Two-panel axial: CT | PSMA PET, 68Ga tracer. Acquired on Siemens Biograph mCT Flow 20. PET matrix 200×200, 4.1 mm in-plane voxel size.
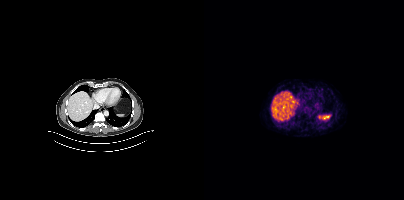
Negative for PSMA-avid disease on this slice.